modality: PSMA PET/CT | tracer: 18F | view: axial | PET matrix: 200×200
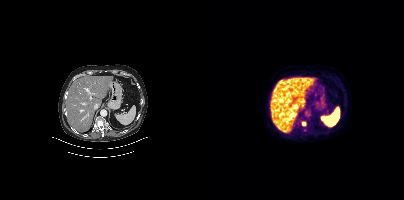
Coordinates are pixels of the whole 404×200 image, on the PET (right) panel. Small PSMA-avid focus (2 to 4 PET voxels across) near (center x, center y): (303, 123).